Paired axial CT (left) and PSMA PET (right), 68Ga tracer. Acquired on GE Discovery 690. Slice position z = -884 mm. PET matrix 256×256, 2.7 mm in-plane voxel size.
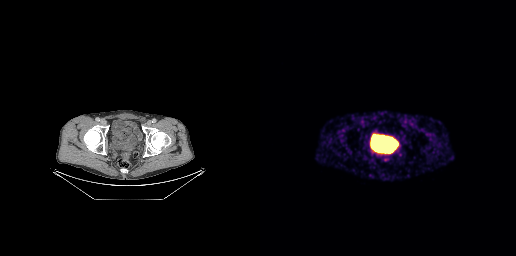
Negative for PSMA-avid disease on this slice.